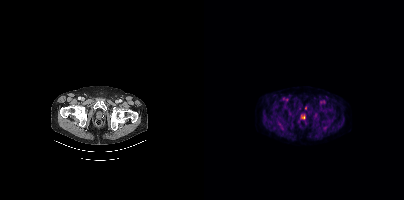
Paired axial CT (left) and PSMA PET (right), 18F tracer. Slice 47 of 403. PET matrix 200×200, 4.1 mm in-plane voxel size. Coordinates are pixels of the whole 404×200 image, on the PET (right) panel. Small PSMA-avid focus (2 to 4 PET voxels across) near (center x, center y): (305, 107).